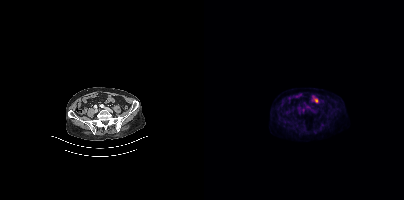
No PSMA-avid tumor lesions on this slice.